- Two-panel axial: CT | PSMA PET, 18F-PSMA tracer
- slice position z = -1504 mm
- PET matrix 200×200, 4.1 mm in-plane voxel size
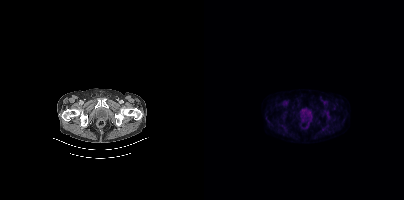
Findings: This slice has no annotated PSMA-avid lesion.